- Paired axial CT (left) and PSMA PET (right), 18F tracer
- facial anatomy redacted by setting a rectangular region of the head to black
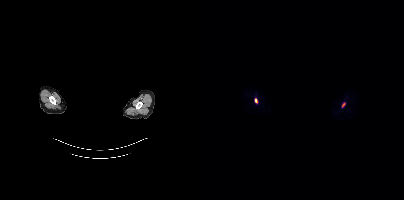
Findings: Coordinates are pixels of the whole 404×200 image, on the PET (right) panel. Small PSMA-avid foci (2 to 4 PET voxels across) near (center x, center y): (256, 100) | (343, 104).